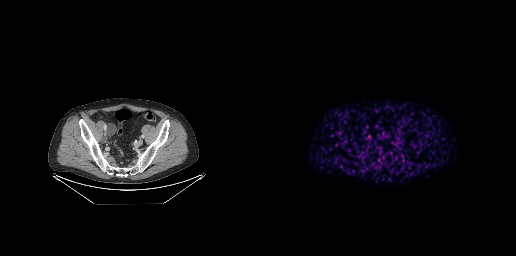
Technique: Paired axial CT (left) and PSMA PET (right), 68Ga-PSMA tracer.
Findings: Only PSMA-avid lesion pieces thinner than 2 PET voxels on this slice (not listed).